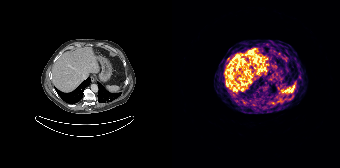
modality: PSMA PET/CT | tracer: [68Ga]Ga-PSMA-11 | view: axial | PET matrix: 168×168
Coordinates are pixels of the whole 340×168 image, on the PET (right) panel. Small PSMA-avid focus (2 to 4 PET voxels across) near (center x, center y): (228, 58).